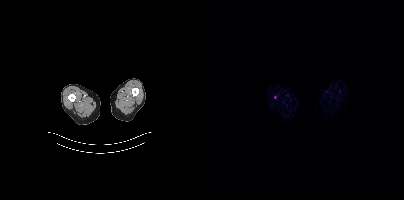
Findings: Only PSMA-avid lesion pieces thinner than 2 PET voxels on this slice (not listed).
- Two-panel axial: CT | PSMA PET, [18F]PSMA-1007 tracer
- slice 6 of 413